Paired axial CT (left) and PSMA PET (right), [18F]PSMA-1007 tracer. Slice 318 of 411.
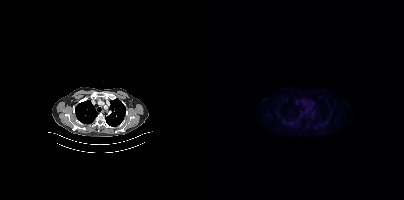
Negative for PSMA-avid disease on this slice.